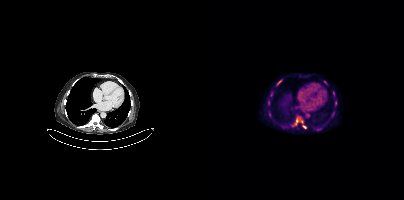
- Paired axial CT (left) and PSMA PET (right), 18F-PSMA tracer
- PET matrix 200×200, 4.1 mm in-plane voxel size
Findings: Coordinates are pixels of the whole 404×200 image, on the PET (right) panel. PSMA-avid tumor lesion bounding boxes (x0, y0)-(x1, y1): (295, 118)-(303, 124) | (277, 80)-(281, 85). Small PSMA-avid foci (2 to 4 PET voxels across) near (center x, center y): (304, 126) | (333, 93) | (271, 94) | (335, 103).